Paired axial CT (left) and PSMA PET (right), 18F tracer. Acquired on Siemens Biograph mCT Flow 20. PET matrix 200×200, 4.1 mm in-plane voxel size.
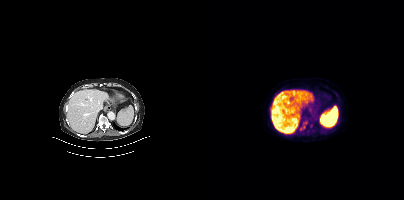
Coordinates are pixels of the whole 404×200 image, on the PET (right) panel. (showing 1 of 2 foci) Small PSMA-avid focus (2 to 4 PET voxels across) near (center x, center y): (311, 126).